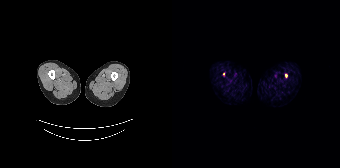
Coordinates are pixels of the whole 340×168 image, on the PET (right) panel. Small PSMA-avid foci (2 to 4 PET voxels across) near (center x, center y): (286, 75) / (223, 73).
modality: PSMA PET/CT | tracer: 68Ga-PSMA | view: axial